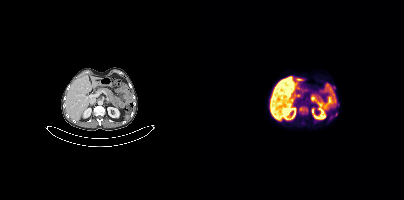
{"modality":"PSMA PET/CT","view":"axial","tracer":"18F-PSMA","image_size":[404,200],"boxes_on":"pet_panel","coord_format":"x0,y0,x1,y1","lesion_bboxes":[],"small_foci_centers":[[301,109]]}